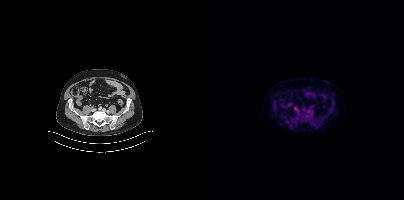
{"modality":"PSMA PET/CT","view":"axial","tracer":"[18F]PSMA-1007","image_size":[404,200],"boxes_on":"pet_panel","coord_format":"x0,y0,x1,y1","lesion_bboxes":[[294,107,298,110]]}